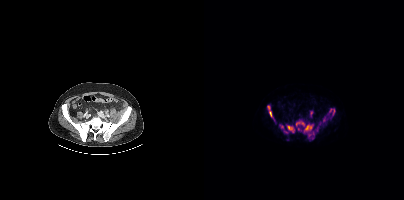
Coordinates are pixels of the whole 404×200 image, on the PET (right) panel. PSMA-avid tumor lesion bounding boxes (partial; 3 more foci not listed):
| # | x0 | y0 | x1 | y1 |
|---|---|---|---|---|
| 1 | 304 | 125 | 312 | 131 |
| 2 | 287 | 125 | 294 | 132 |
| 3 | 328 | 108 | 335 | 116 |
| 4 | 267 | 105 | 272 | 117 |
| 5 | 308 | 134 | 314 | 140 |
| 6 | 296 | 122 | 304 | 125 |
| 7 | 279 | 125 | 283 | 128 |
Small PSMA-avid foci (2 to 4 PET voxels across) near (center x, center y): (324, 119); (317, 130).
Left: CT. Right: PSMA PET, same axial level, 18F-PSMA tracer. Acquired on Siemens Biograph mCT Flow 20. PET matrix 200×200, 4.1 mm in-plane voxel size.